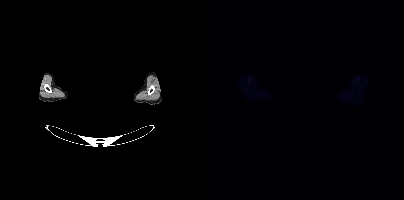
redaction: head region blanked (face removed) | modality: PSMA PET/CT | tracer: 18F | view: axial | PET matrix: 200×200
Negative for PSMA-avid disease on this slice.